De-identified by setting a box covering the face to black before release. Paired axial CT (left) and PSMA PET (right), 18F-PSMA tracer. PET matrix 200×200, 4.1 mm in-plane voxel size.
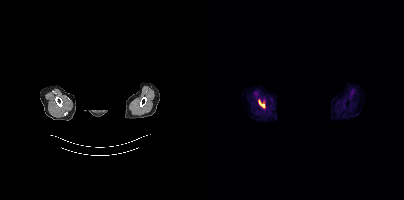
Coordinates are pixels of the whole 404×200 image, on the PET (right) panel. PSMA-avid tumor lesion bounding box (x0,y0,x1,y1): [259,100,264,107].